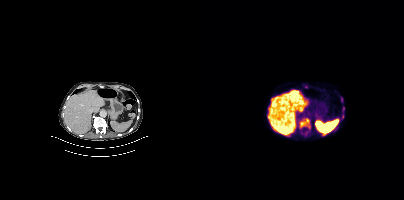
Left: CT. Right: PSMA PET, same axial level, [18F]PSMA-1007 tracer. PET matrix 200×200, 4.1 mm in-plane voxel size. Coordinates are pixels of the whole 404×200 image, on the PET (right) panel. (showing 2 of 3 foci) PSMA-avid tumor lesion bounding box (x0, y0)-(x1, y1): (300, 119)-(309, 127). Small PSMA-avid focus (2 to 4 PET voxels across) near (center x, center y): (343, 108).